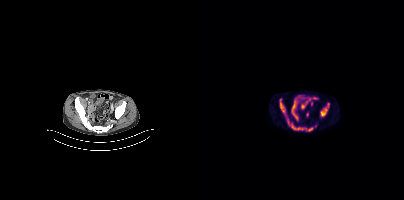
Coordinates are pixels of the whole 404×200 image, on the PET (right) panel. PSMA-avid tumor lesion bounding boxes (x0, y0)-(x1, y1): (284, 115)-(310, 131); (320, 103)-(329, 115); (280, 99)-(285, 113).
modality: PSMA PET/CT | tracer: [18F]PSMA-1007 | view: axial